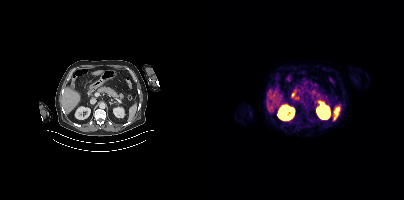
Left: CT. Right: PSMA PET, same axial level, 68Ga tracer. Slice 231 of 429. No tumor lesions annotated on this slice.